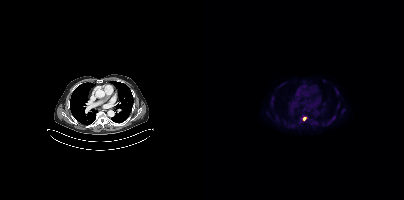
Coordinates are pixels of the whole 404×200 image, on the PET (right) panel. (showing 2 of 4 foci) Small PSMA-avid foci (2 to 4 PET voxels across) near (center x, center y): (334, 117); (305, 117).
modality: PSMA PET/CT | tracer: 18F | view: axial | PET matrix: 200×200